modality: PSMA PET/CT | tracer: 18F | view: axial
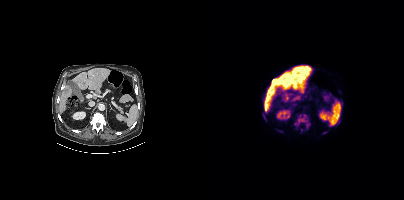
Coordinates are pixels of the whole 404×200 image, on the PET (right) panel. PSMA-avid tumor lesion bounding boxes (x1, y1, x2, y2): x1=294 y1=114 x2=310 y2=129 | x1=263 y1=115 x2=266 y2=120. Small PSMA-avid focus (2 to 4 PET voxels across) near (center x, center y): (301, 130).